Left: CT. Right: PSMA PET, same axial level, 68Ga tracer.
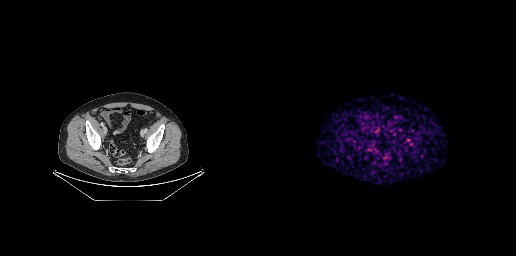
No tumor lesions annotated on this slice.